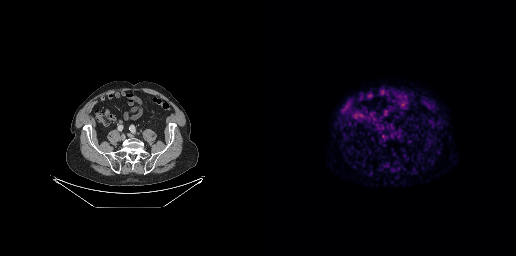
Findings: Negative for PSMA-avid disease on this slice.
- Two-panel axial: CT | PSMA PET, [68Ga]Ga-PSMA-11 tracer
- PET matrix 256×256, 2.7 mm in-plane voxel size